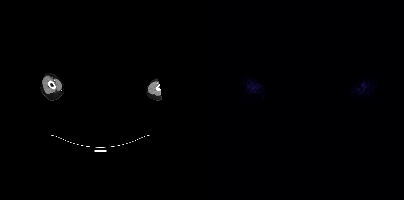
{"modality":"PSMA PET/CT","view":"axial","tracer":"18F-PSMA","image_size":[404,200],"boxes_on":"pet_panel","coord_format":"x0,y0,x1,y1","de-identification":"rectangular block over head set to black","psma_avid_lesions":false}